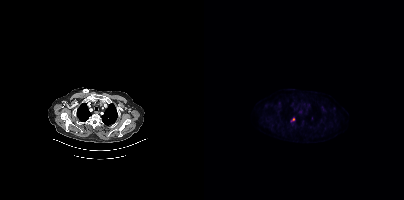
Coordinates are pixels of the whole 404×200 image, on the PET (right) panel. PSMA-avid tumor lesion bounding box (x0,y0,x1,y1): [290,117,295,122]. Left: CT. Right: PSMA PET, same axial level, [18F]PSMA-1007 tracer. PET matrix 200×200, 4.1 mm in-plane voxel size.